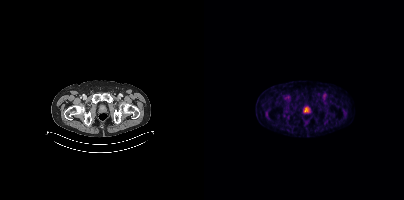
Technique: Left: CT. Right: PSMA PET, same axial level, [68Ga]Ga-PSMA-11 tracer. acquired on Siemens Biograph mCT Flow 20. slice 64 of 433. PET matrix 200×200, 4.1 mm in-plane voxel size.
Findings: Coordinates are pixels of the whole 404×200 image, on the PET (right) panel. Small PSMA-avid focus (2 to 4 PET voxels across) near (center x, center y): (307, 109).